Technique: Two-panel axial: CT | PSMA PET, 68Ga tracer. slice position z = -180 mm. PET matrix 168×168, 4.1 mm in-plane voxel size.
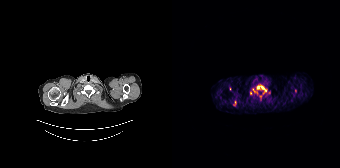
Findings: Coordinates are pixels of the whole 340×168 image, on the PET (right) panel. (showing 1 of 5 foci) PSMA-avid tumor lesion bounding box (x1, y1, x2, y2): x1=257 y1=86 x2=266 y2=91.